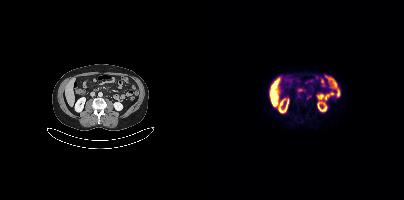
{"modality":"PSMA PET/CT","view":"axial","tracer":"18F-PSMA","image_size":[404,200],"boxes_on":"pet_panel","coord_format":"x0,y0,x1,y1","partial":true,"lesion_bboxes":[],"small_foci_centers":[[308,97],[299,96]]}